Technique: Two-panel axial: CT | PSMA PET, 18F-PSMA tracer. PET matrix 200×200, 4.1 mm in-plane voxel size.
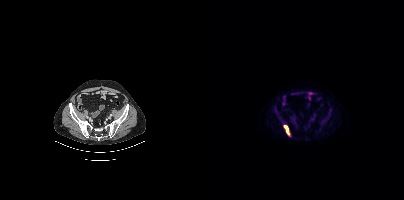
Findings: Coordinates are pixels of the whole 404×200 image, on the PET (right) panel. PSMA-avid tumor lesion bounding box (x1, y1, x2, y2): x1=283 y1=125 x2=289 y2=135.